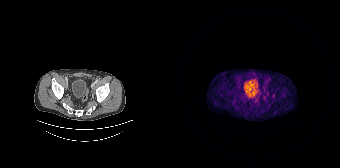
{"modality":"PSMA PET/CT","view":"axial","tracer":"[68Ga]Ga-PSMA-11","image_size":[340,168],"boxes_on":"pet_panel","coord_format":"x0,y0,x1,y1","lesion_bboxes":[],"small_foci_centers":[[273,95]]}